- Two-panel axial: CT | PSMA PET, 18F-PSMA tracer
- acquired on Siemens Biograph mCT Flow 20
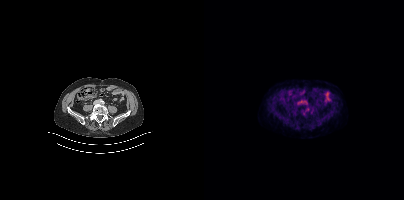
Findings: No PSMA-avid tumor lesions on this slice.